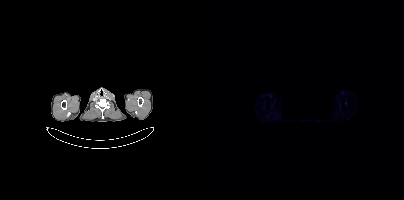
This slice has no annotated PSMA-avid lesion.
redaction: privacy mask (black rectangle) | modality: PSMA PET/CT | tracer: [68Ga]Ga-PSMA-11 | view: axial